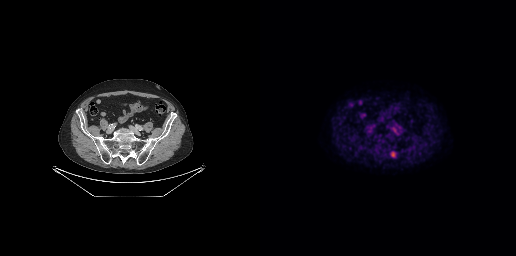
Coordinates are pixels of the whole 516×256 image, on the PET (right) panel. PSMA-avid tumor lesion bounding box (x0, y0)-(x1, y1): (391, 152)-(395, 157).